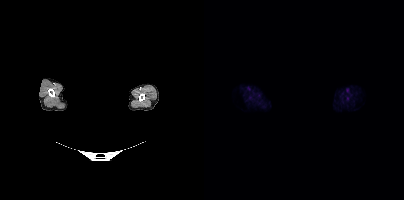
{"image_size":[404,200],"boxes_on":"pet_panel","coord_format":"x0,y0,x1,y1","psma_avid_lesions":false,"modality":"PSMA PET/CT","view":"axial","tracer":"18F","redaction":"privacy mask over head"}